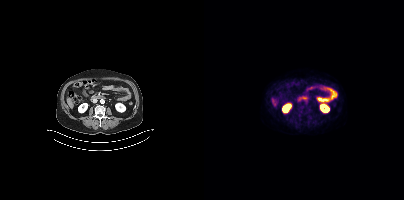
{"modality":"PSMA PET/CT","view":"axial","tracer":"18F-PSMA","image_size":[404,200],"boxes_on":"pet_panel","coord_format":"x0,y0,x1,y1","psma_avid_lesions":false}